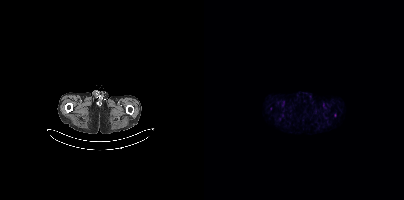
Coordinates are pixels of the whole 404×200 image, on the PET (right) panel. (showing 1 of 2 foci) Small PSMA-avid focus (2 to 4 PET voxels across) near (center x, center y): (270, 108).